modality: PSMA PET/CT | tracer: [18F]PSMA-1007 | view: axial
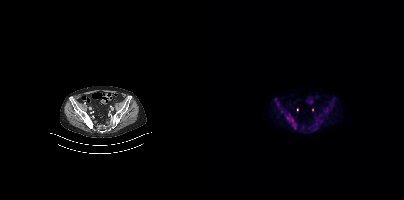
Coordinates are pixels of the whole 404×200 image, on the PET (right) panel. PSMA-avid tumor lesion bounding boxes (x0,y0,x1,y1): [274,98,283,113]; [287,115,293,122]. Small PSMA-avid focus (2 to 4 PET voxels across) near (center x, center y): (294, 125).